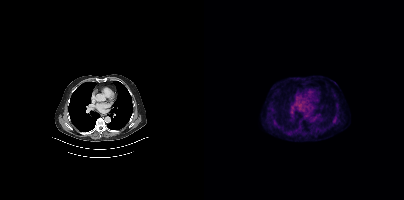
Negative for PSMA-avid disease on this slice.